- Paired axial CT (left) and PSMA PET (right), [18F]PSMA-1007 tracer
- slice position z = -838 mm
- PET matrix 256×256, 2.7 mm in-plane voxel size
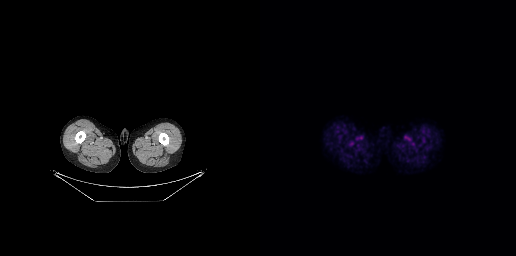
Findings: No PSMA-avid tumor lesions on this slice.